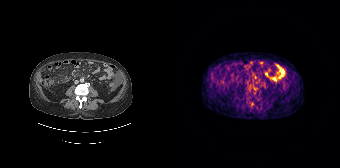
modality: PSMA PET/CT | tracer: 68Ga | view: axial | PET matrix: 168×168
Only PSMA-avid lesion pieces thinner than 2 PET voxels on this slice (not listed).